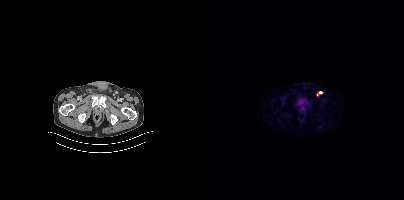
Coordinates are pixels of the whole 404×200 image, on the PET (right) panel. (showing 1 of 2 foci) Small PSMA-avid focus (2 to 4 PET voxels across) near (center x, center y): (320, 92). Left: CT. Right: PSMA PET, same axial level, 18F tracer. Slice position z = -1626 mm.